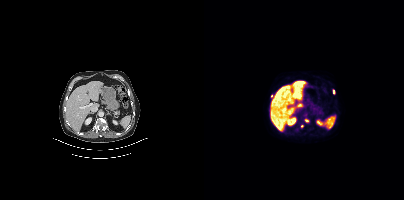
Coordinates are pixels of the whole 404×200 image, on the PET (right) panel. (showing 3 of 4 foci) Small PSMA-avid foci (2 to 4 PET voxels across) near (center x, center y): (306, 120) (333, 91) (271, 96).